Technique: Paired axial CT (left) and PSMA PET (right), 18F tracer. slice position z = -1050 mm. PET matrix 200×200, 4.1 mm in-plane voxel size.
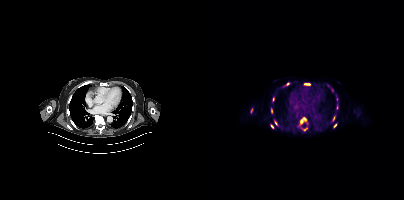
Findings: Coordinates are pixels of the whole 404×200 image, on the PET (right) panel. (showing 11 of 14 foci) PSMA-avid tumor lesion bounding boxes (x0, y0)-(x1, y1): (300, 117)-(306, 123); (304, 83)-(310, 85); (250, 108)-(252, 113); (332, 116)-(335, 120); (275, 121)-(277, 125). Small PSMA-avid foci (2 to 4 PET voxels across) near (center x, center y): (287, 84); (272, 126); (271, 110); (335, 125); (273, 99); (304, 129).